De-identified by setting a box covering the face to black before release.
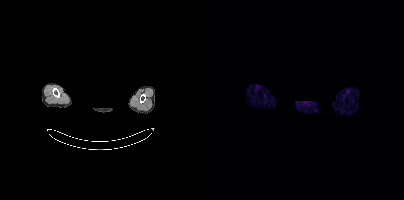
This slice has no annotated PSMA-avid lesion.